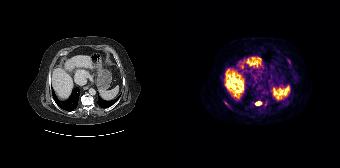
Technique: Paired axial CT (left) and PSMA PET (right), [68Ga]Ga-PSMA-11 tracer. slice 130 of 195.
Findings: Coordinates are pixels of the whole 340×168 image, on the PET (right) panel. PSMA-avid tumor lesion bounding box (x1, y1, x2, y2): x1=255 y1=101 x2=261 y2=105. Small PSMA-avid focus (2 to 4 PET voxels across) near (center x, center y): (225, 102).